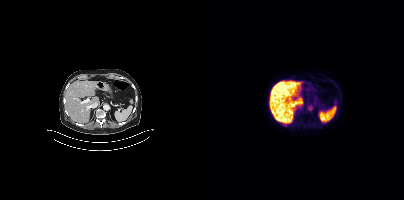
Coordinates are pixels of the whole 404×200 image, on the PET (right) panel. Small PSMA-avid focus (2 to 4 PET voxels across) near (center x, center y): (284, 125).